- Left: CT. Right: PSMA PET, same axial level, [18F]PSMA-1007 tracer
- acquired on Siemens Biograph mCT Flow 20
- slice 22 of 423
- PET matrix 200×200, 4.1 mm in-plane voxel size
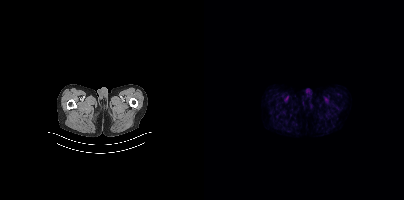
Findings: No tumor lesions annotated on this slice.